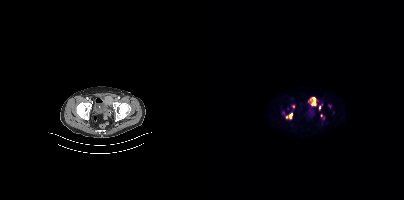
Paired axial CT (left) and PSMA PET (right), [18F]PSMA-1007 tracer. Acquired on Siemens Biograph mCT Flow 20. Slice position z = -868 mm.
Coordinates are pixels of the whole 404×200 image, on the PET (right) panel. PSMA-avid tumor lesion bounding boxes (partial; 1 more focus not listed):
| # | x0 | y0 | x1 | y1 |
|---|---|---|---|---|
| 1 | 310 | 97 | 315 | 105 |
| 2 | 289 | 113 | 292 | 118 |
Small PSMA-avid foci (2 to 4 PET voxels across) near (center x, center y): (319, 107); (293, 106); (286, 116).